Technique: Two-panel axial: CT | PSMA PET, 18F tracer.
Note: De-identified by setting a rectangular region to black.
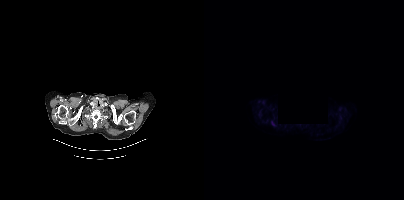
Findings: Coordinates are pixels of the whole 404×200 image, on the PET (right) panel. PSMA-avid tumor lesion bounding box (x0,y0,x1,y1): [271,120,276,126].